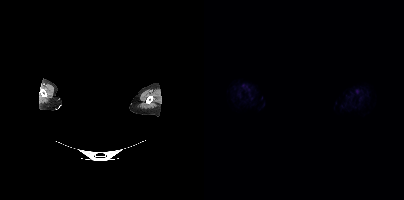
This slice has no annotated PSMA-avid lesion.
modality: PSMA PET/CT | tracer: 18F | view: axial | PET matrix: 200×200 | redaction: head region blanked (face removed)